modality: PSMA PET/CT | tracer: 18F | view: axial | PET matrix: 256×256
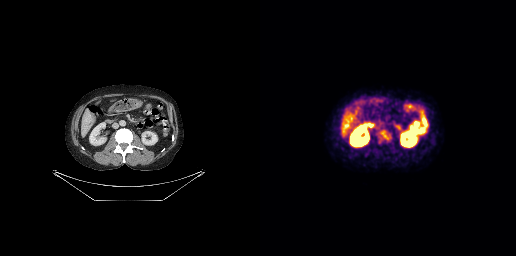
Coordinates are pixels of the whole 516×256 image, on the PET (right) panel. PSMA-avid tumor lesion bounding box (x0, y0)-(x1, y1): (380, 130)-(389, 139).